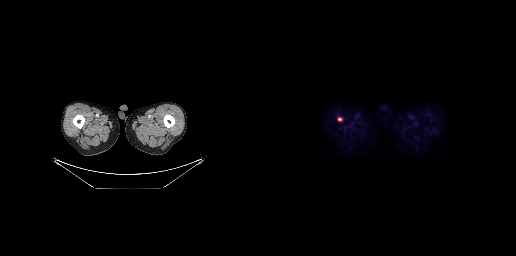
Coordinates are pixels of the whole 516×256 image, on the PET (right) panel. PSMA-avid tumor lesion bounding box (x0,y0,x1,y1): [337,117,342,121].
modality: PSMA PET/CT | tracer: [18F]PSMA-1007 | view: axial